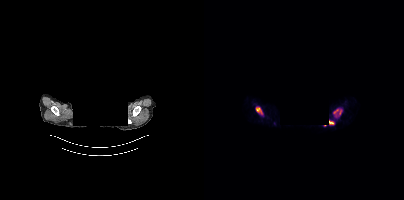
modality: PSMA PET/CT | tracer: [68Ga]Ga-PSMA-11 | view: axial | de-identification: head region blacked out before release
Coordinates are pixels of the whole 404×200 image, on the PET (right) panel. PSMA-avid tumor lesion bounding boxes (x0,y0,x1,y1): [334,109,341,115]; [256,107,262,114]; [329,120,334,124].